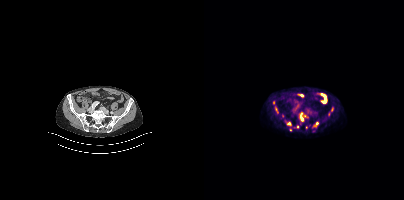
Coordinates are pixels of the whole 404×200 image, on the PET (right) panel. (showing 9 of 12 foci) PSMA-avid tumor lesion bounding boxes (x1, y1, x2, y2): x1=300 y1=113 x2=303 y2=121 / x1=325 y1=99 x2=327 y2=103. Small PSMA-avid foci (2 to 4 PET voxels across) near (center x, center y): (332, 109) / (288, 123) / (317, 123) / (290, 130) / (297, 126) / (273, 102) / (304, 115).